Technique: Paired axial CT (left) and PSMA PET (right), 18F tracer. slice 326 of 466. PET matrix 200×200, 4.1 mm in-plane voxel size.
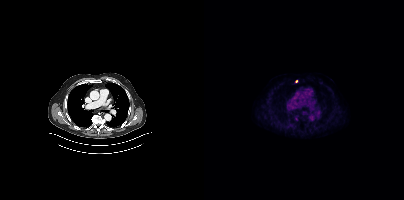
Findings: Coordinates are pixels of the whole 404×200 image, on the PET (right) panel. Small PSMA-avid focus (2 to 4 PET voxels across) near (center x, center y): (296, 81).